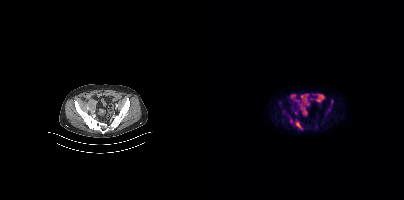
- Left: CT. Right: PSMA PET, same axial level, 18F tracer
- acquired on Siemens Biograph mCT Flow 20
- slice position z = -1428 mm
- PET matrix 200×200, 4.1 mm in-plane voxel size
Findings: Coordinates are pixels of the whole 404×200 image, on the PET (right) panel. (showing 3 of 5 foci) PSMA-avid tumor lesion bounding boxes (x1, y1, x2, y2): x1=295 y1=120 x2=302 y2=129; x1=289 y1=117 x2=292 y2=121; x1=331 y1=99 x2=333 y2=104.